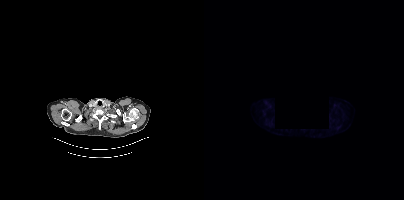
Findings: Negative for PSMA-avid disease on this slice.
- Two-panel axial: CT | PSMA PET, 18F-PSMA tracer
- PET matrix 200×200, 4.1 mm in-plane voxel size
- any black rectangle here is a de-identification mask